Technique: Two-panel axial: CT | PSMA PET, 18F-PSMA tracer. slice 312 of 377.
Note: A rectangular region was set to black for de-identification.
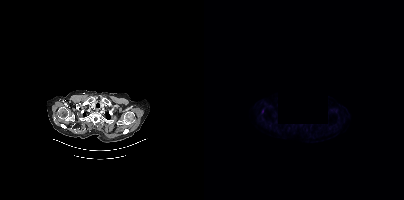
Findings: Coordinates are pixels of the whole 404×200 image, on the PET (right) panel. PSMA-avid tumor lesion bounding box (x0,y0,x1,y1): [261,109,263,113].